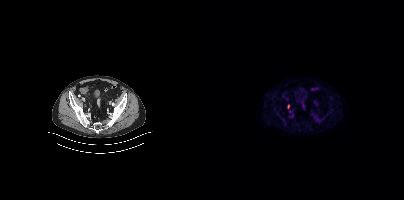
Findings: Only PSMA-avid lesion pieces thinner than 2 PET voxels on this slice (not listed).
- Paired axial CT (left) and PSMA PET (right), 18F-PSMA tracer
- acquired on Siemens Biograph mCT Flow 20
- PET matrix 200×200, 4.1 mm in-plane voxel size